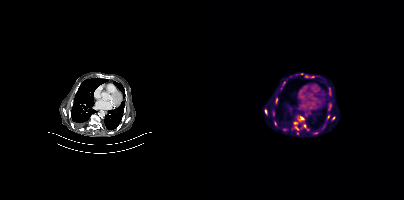
Technique: Paired axial CT (left) and PSMA PET (right), [18F]PSMA-1007 tracer. acquired on Siemens Biograph mCT Flow 20. slice 229 of 367.
Findings: Coordinates are pixels of the whole 404×200 image, on the PET (right) panel. (showing 9 of 11 foci) PSMA-avid tumor lesion bounding box (x0,y0,x1,y1): [293,121,298,129]. Small PSMA-avid foci (2 to 4 PET voxels across) near (center x, center y): (301, 117); (328, 116); (266, 111); (273, 112); (304, 126); (281, 88); (332, 118); (285, 129).